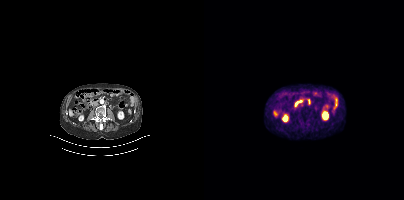
{"modality":"PSMA PET/CT","view":"axial","tracer":"68Ga-PSMA","image_size":[404,200],"boxes_on":"pet_panel","coord_format":"x0,y0,x1,y1","psma_avid_lesions":false}